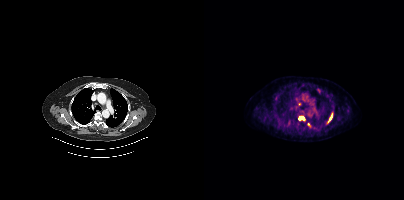
Technique: Left: CT. Right: PSMA PET, same axial level, 18F-PSMA tracer. acquired on Siemens Biograph mCT Flow 20. slice 330 of 438. PET matrix 200×200, 4.1 mm in-plane voxel size.
Findings: Coordinates are pixels of the whole 404×200 image, on the PET (right) panel. PSMA-avid tumor lesion bounding boxes (x0,y0,x1,y1): [299,116,304,120], [328,114,332,122], [307,123,311,127]. Small PSMA-avid foci (2 to 4 PET voxels across) near (center x, center y): (299, 104), (318, 90).